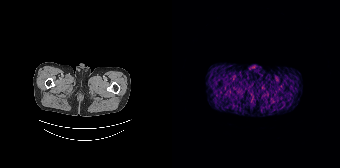
modality: PSMA PET/CT | tracer: 68Ga | view: axial | PET matrix: 168×168
This slice has no annotated PSMA-avid lesion.